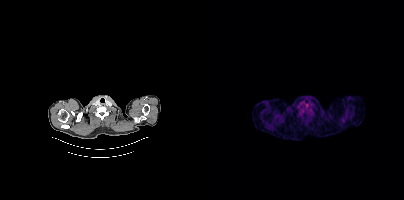
{"modality":"PSMA PET/CT","view":"axial","tracer":"18F","image_size":[404,200],"boxes_on":"pet_panel","coord_format":"x0,y0,x1,y1","psma_avid_lesions":false}